modality: PSMA PET/CT | tracer: 18F | view: axial | PET matrix: 200×200
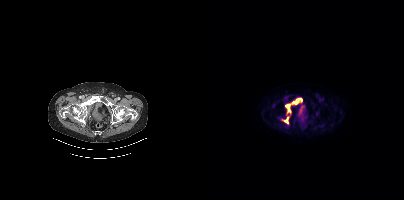
Coordinates are pixels of the whole 404×200 image, on the PET (right) panel. PSMA-avid tumor lesion bounding boxes (x1, y1, x2, y2): x1=292 y1=98 x2=302 y2=104; x1=285 y1=104 x2=290 y2=112; x1=285 y1=117 x2=288 y2=123.